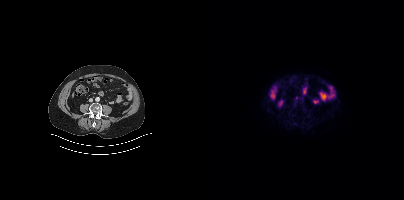
{"modality":"PSMA PET/CT","view":"axial","tracer":"18F-PSMA","image_size":[404,200],"boxes_on":"pet_panel","coord_format":"x0,y0,x1,y1","psma_avid_lesions":false}